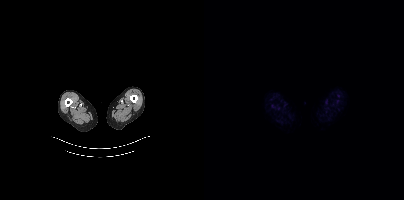
Two-panel axial: CT | PSMA PET, [18F]PSMA-1007 tracer. Slice 10 of 415. No PSMA-avid tumor lesions on this slice.